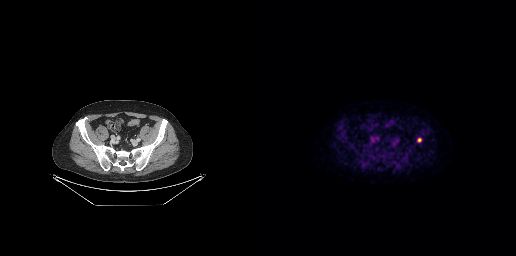
{"modality":"PSMA PET/CT","view":"axial","tracer":"[18F]PSMA-1007","image_size":[516,256],"boxes_on":"pet_panel","coord_format":"x0,y0,x1,y1","lesion_bboxes":[[417,138,421,142]]}